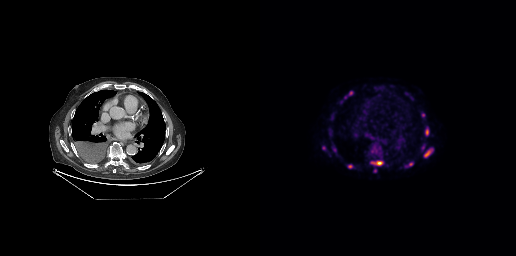
modality: PSMA PET/CT | tracer: [18F]PSMA-1007 | view: axial | PET matrix: 256×256
Coordinates are pixels of the whole 516×256 image, on the PET (right) panel. (showing 9 of 11 foci) PSMA-avid tumor lesion bounding boxes (x1, y1, x2, y2): x1=371 y1=161 x2=383 y2=165 | x1=424 y1=150 x2=430 y2=156 | x1=425 y1=129 x2=428 y2=135 | x1=409 y1=162 x2=413 y2=165. Small PSMA-avid foci (2 to 4 PET voxels across) near (center x, center y): (323, 147) | (349, 166) | (351, 93) | (423, 115) | (334, 149).